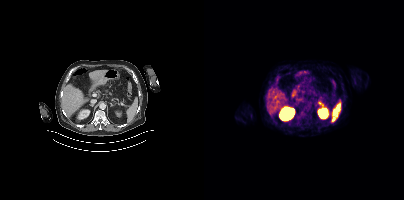
No PSMA-avid tumor lesions on this slice.